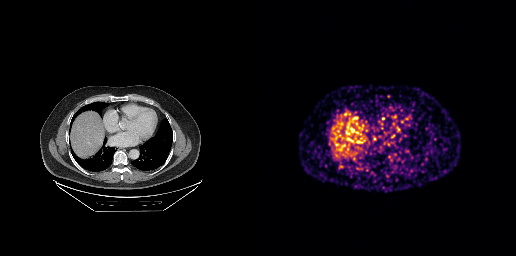
Technique: Two-panel axial: CT | PSMA PET, [68Ga]Ga-PSMA-11 tracer. slice position z = -340 mm.
Findings: Negative for PSMA-avid disease on this slice.